- Paired axial CT (left) and PSMA PET (right), 18F tracer
- acquired on Siemens Biograph 64-4R TruePoint
- PET matrix 168×168, 4.1 mm in-plane voxel size
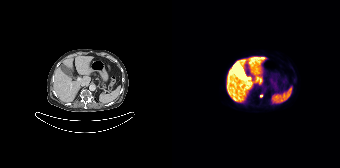
Findings: Only PSMA-avid lesion pieces thinner than 2 PET voxels on this slice (not listed).